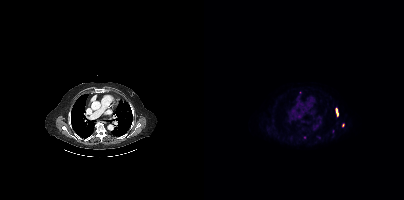
Technique: Paired axial CT (left) and PSMA PET (right), 18F-PSMA tracer.
Findings: Coordinates are pixels of the whole 404×200 image, on the PET (right) panel. (showing 1 of 3 foci) PSMA-avid tumor lesion bounding box (x0, y0)-(x1, y1): (336, 108)-(338, 116).